Paired axial CT (left) and PSMA PET (right), 18F tracer. PET matrix 200×200, 4.1 mm in-plane voxel size.
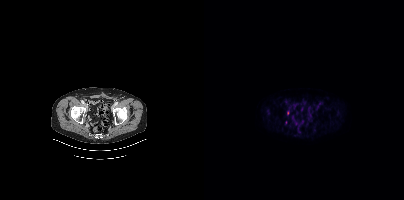
Only PSMA-avid lesion pieces thinner than 2 PET voxels on this slice (not listed).